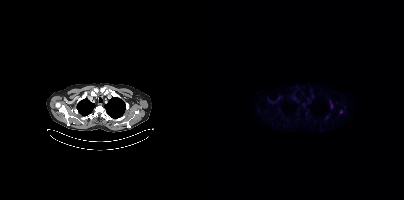
Two-panel axial: CT | PSMA PET, [18F]PSMA-1007 tracer.
Coordinates are pixels of the whole 404×200 image, on the PET (right) panel. PSMA-avid tumor lesion bounding boxes:
| # | x0 | y0 | x1 | y1 |
|---|---|---|---|---|
| 1 | 330 | 102 | 332 | 108 |
Small PSMA-avid foci (2 to 4 PET voxels across) near (center x, center y): (327, 117); (340, 112).